Technique: Two-panel axial: CT | PSMA PET, [18F]PSMA-1007 tracer. PET matrix 200×200, 4.1 mm in-plane voxel size.
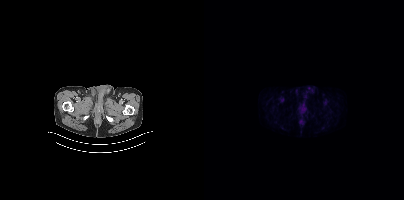
Findings: No PSMA-avid tumor lesions on this slice.